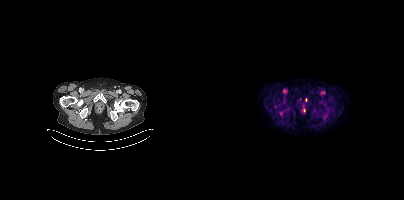
Technique: Paired axial CT (left) and PSMA PET (right), 18F tracer. PET matrix 200×200, 4.1 mm in-plane voxel size.
Findings: Only PSMA-avid lesion pieces thinner than 2 PET voxels on this slice (not listed).